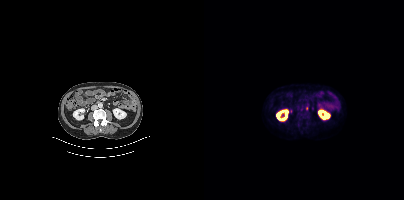
Coordinates are pixels of the whole 404×200 image, on the PET (right) panel. Small PSMA-avid focus (2 to 4 PET voxels across) near (center x, center y): (306, 108).
modality: PSMA PET/CT | tracer: [18F]PSMA-1007 | view: axial | PET matrix: 200×200